Two-panel axial: CT | PSMA PET, [18F]PSMA-1007 tracer. Slice position z = -578 mm.
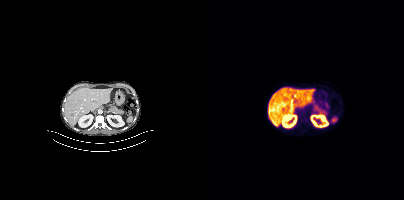
Negative for PSMA-avid disease on this slice.